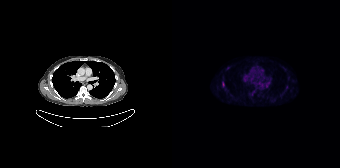
Coordinates are pixels of the whole 340×168 image, on the PET (right) panel. PSMA-avid tumor lesion bounding boxes (partial; 1 more focus not listed):
| # | x0 | y0 | x1 | y1 |
|---|---|---|---|---|
| 1 | 252 | 91 | 254 | 95 |
Left: CT. Right: PSMA PET, same axial level, 18F tracer. Slice position z = 1832 mm.